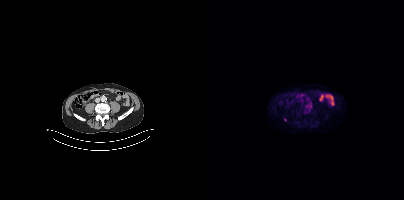
{"modality":"PSMA PET/CT","view":"axial","tracer":"18F","image_size":[404,200],"boxes_on":"pet_panel","coord_format":"x0,y0,x1,y1","lesion_bboxes":[],"small_foci_centers":[[284,119]]}